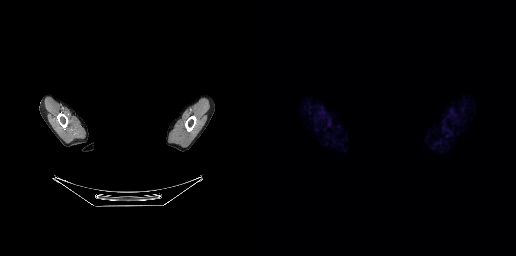
Negative for PSMA-avid disease on this slice. Facial anatomy redacted by setting a rectangular region of the head to black. Two-panel axial: CT | PSMA PET, 68Ga-PSMA tracer. Slice 171 of 189. PET matrix 256×256, 2.7 mm in-plane voxel size.